Technique: Two-panel axial: CT | PSMA PET, 18F tracer. slice position z = -380 mm. PET matrix 200×200, 4.1 mm in-plane voxel size.
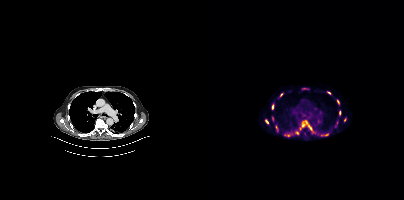
Findings: Coordinates are pixels of the whole 404×200 image, on the PET (right) panel. (showing 11 of 15 foci) PSMA-avid tumor lesion bounding boxes (x0,y0,x1,y1): [300,120,313,132] [302,88,308,89] [337,99,339,104] [339,110,341,115] [265,119,268,123] [272,104,273,109]. Small PSMA-avid foci (2 to 4 PET voxels across) near (center x, center y): (296, 132) (328, 92) (281, 94) (276, 127) (288, 135).